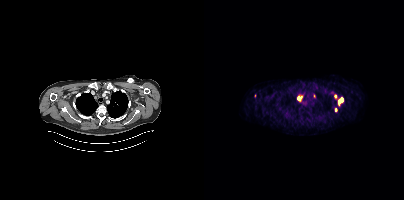
Coordinates are pixels of the whole 404×200 image, on the PET (right) panel. PSMA-avid tumor lesion bounding boxes (partial; 1 more focus not listed):
| # | x0 | y0 | x1 | y1 |
|---|---|---|---|---|
| 1 | 338 | 98 | 343 | 105 |
| 2 | 298 | 95 | 302 | 101 |
| 3 | 314 | 94 | 315 | 98 |
Small PSMA-avid foci (2 to 4 PET voxels across) near (center x, center y): (336, 109); (335, 96).
Two-panel axial: CT | PSMA PET, 68Ga tracer. PET matrix 200×200, 4.1 mm in-plane voxel size.